Technique: Left: CT. Right: PSMA PET, same axial level, 68Ga tracer. PET matrix 256×256, 2.7 mm in-plane voxel size.
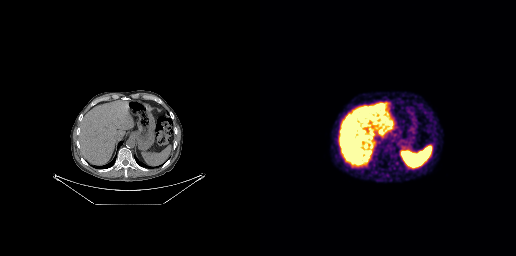
Findings: No PSMA-avid tumor lesions on this slice.